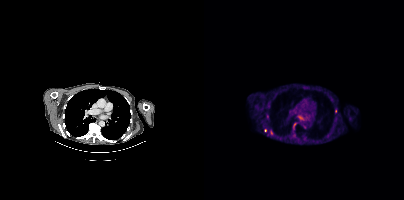
modality: PSMA PET/CT | tracer: 18F | view: axial | PET matrix: 200×200
Coordinates are pixels of the whole 404×200 image, on the PET (right) panel. PSMA-avid tumor lesion bounding boxes (x0, y0)-(x1, y1): (266, 114)-(268, 118) | (293, 123)-(295, 127). Small PSMA-avid foci (2 to 4 PET voxels across) near (center x, center y): (268, 135) | (265, 130) | (271, 132) | (335, 111).